modality: PSMA PET/CT | tracer: 18F | view: axial
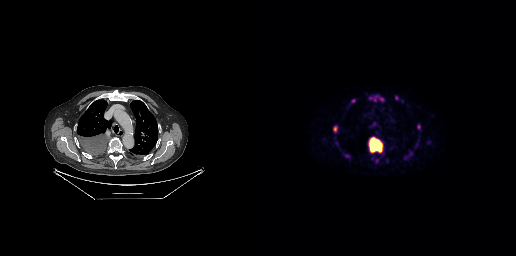
Coordinates are pixels of the whole 516×256 image, on the PET (right) panel. (showing 6 of 8 foci) PSMA-avid tumor lesion bounding boxes (x1, y1, x2, y2): x1=368 y1=137 x2=382 y2=152 / x1=333 y1=126 x2=337 y2=132 / x1=417 y1=124 x2=420 y2=129 / x1=351 y1=99 x2=355 y2=102. Small PSMA-avid foci (2 to 4 PET voxels across) near (center x, center y): (396, 97) / (381, 99).